modality: PSMA PET/CT | tracer: 18F-PSMA | view: axial
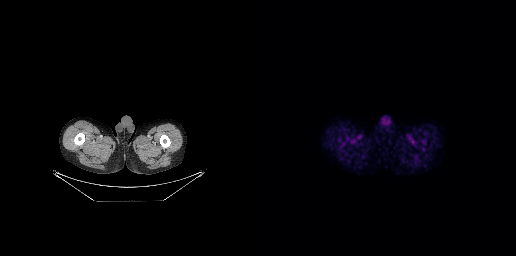
No PSMA-avid tumor lesions on this slice.